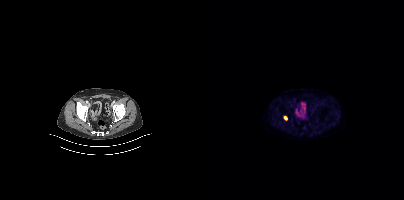
Coordinates are pixels of the whole 404×200 image, on the PET (right) panel. PSMA-avid tumor lesion bounding box (x0, y0)-(x1, y1): (283, 116)-(287, 120).